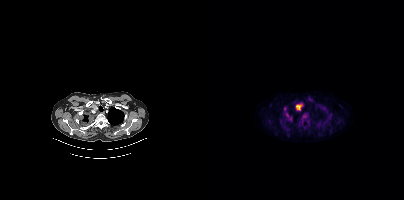
{"modality":"PSMA PET/CT","view":"axial","tracer":"18F","image_size":[404,200],"boxes_on":"pet_panel","coord_format":"x0,y0,x1,y1","lesion_bboxes":[[284,108,292,121],[301,113,307,120],[296,104,301,110]]}